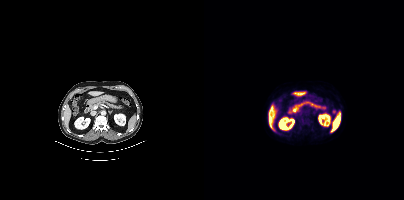
Coordinates are pixels of the whole 404×200 image, on the PET (right) panel. Small PSMA-avid focus (2 to 4 PET voxels across) near (center x, center y): (333, 111).